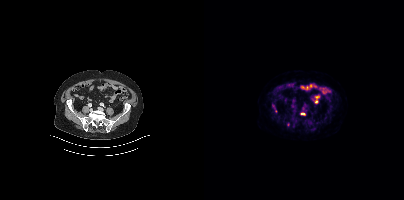
Paired axial CT (left) and PSMA PET (right), [18F]PSMA-1007 tracer. Slice 137 of 405. Coordinates are pixels of the whole 404×200 image, on the PET (right) panel. PSMA-avid tumor lesion bounding box (x1, y1, x2, y2): x1=301 y1=113 x2=305 y2=114. Small PSMA-avid focus (2 to 4 PET voxels across) near (center x, center y): (275, 111).